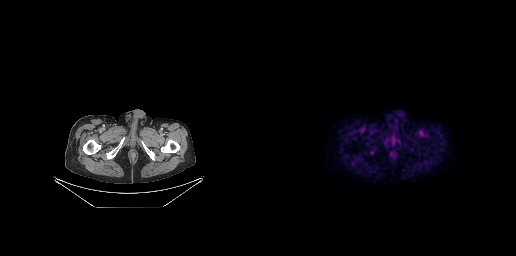
Two-panel axial: CT | PSMA PET, [18F]PSMA-1007 tracer. Acquired on GE Discovery 690. Slice 41 of 263. PET matrix 256×256, 2.7 mm in-plane voxel size. This slice has no annotated PSMA-avid lesion.